Technique: Left: CT. Right: PSMA PET, same axial level, 18F tracer. acquired on GE Discovery 690. PET matrix 256×256, 2.7 mm in-plane voxel size.
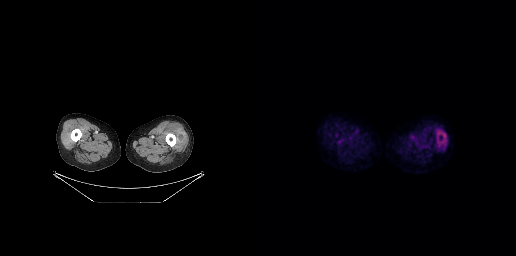
Findings: Negative for PSMA-avid disease on this slice.